Technique: Two-panel axial: CT | PSMA PET, [18F]PSMA-1007 tracer. acquired on Siemens Biograph mCT Flow 20. PET matrix 200×200, 4.1 mm in-plane voxel size.
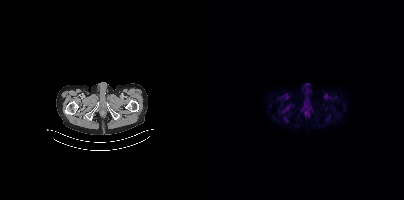
Findings: Negative for PSMA-avid disease on this slice.